Left: CT. Right: PSMA PET, same axial level, [18F]PSMA-1007 tracer. Acquired on Siemens Biograph mCT Flow 20. PET matrix 200×200, 4.1 mm in-plane voxel size.
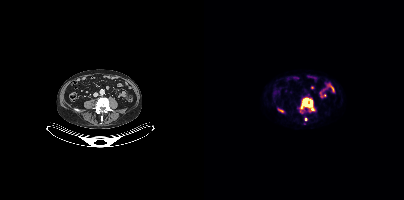
Coordinates are pixels of the whole 404×200 image, on the PET (right) panel. PSMA-avid tumor lesion bounding boxes (partial; 4 more foci not listed):
| # | x0 | y0 | x1 | y1 |
|---|---|---|---|---|
| 1 | 300 | 98 | 312 | 109 |
Small PSMA-avid focus (2 to 4 PET voxels across) near (center x, center y): (305, 119).